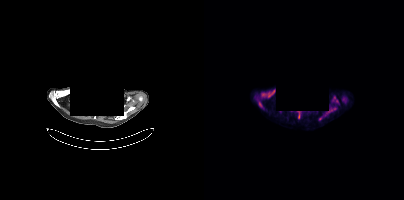
- Two-panel axial: CT | PSMA PET, 18F tracer
- PET matrix 200×200, 4.1 mm in-plane voxel size
- de-identified by setting a box covering the face to black before release
Findings: Coordinates are pixels of the whole 404×200 image, on the PET (right) panel. (showing 5 of 8 foci) PSMA-avid tumor lesion bounding boxes (x0,y0,x1,y1): [268,90,274,97] [298,111,299,118]. Small PSMA-avid foci (2 to 4 PET voxels across) near (center x, center y): (325, 115) (263, 94) (334, 108).